Paired axial CT (left) and PSMA PET (right), 18F tracer. Slice 40 of 431. PET matrix 200×200, 4.1 mm in-plane voxel size.
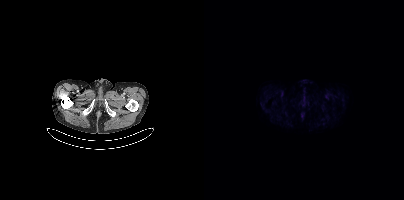
No PSMA-avid tumor lesions on this slice.